modality: PSMA PET/CT | tracer: 68Ga | view: axial | PET matrix: 200×200
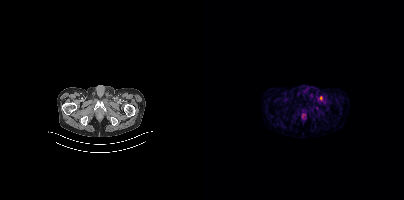
Coordinates are pixels of the whole 404×200 image, on the PET (right) panel. Small PSMA-avid focus (2 to 4 PET voxels across) near (center x, center y): (320, 98).